modality: PSMA PET/CT | tracer: 18F | view: axial | de-identification: rectangular block over head set to black
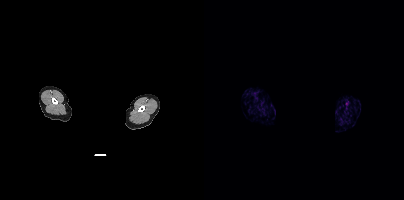
No tumor lesions annotated on this slice.